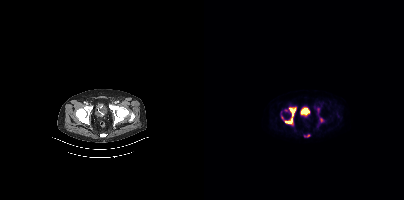
modality: PSMA PET/CT | tracer: 18F-PSMA | view: axial
Coordinates are pixels of the whole 404×200 image, on the PET (right) panel. (showing 3 of 4 foci) PSMA-avid tumor lesion bounding box (x0, y0)-(x1, y1): (285, 108)-(295, 124). Small PSMA-avid foci (2 to 4 PET voxels across) near (center x, center y): (321, 119) | (306, 114).